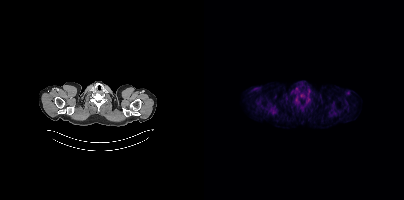
modality: PSMA PET/CT | tracer: 18F-PSMA | view: axial | PET matrix: 200×200
Coordinates are pixels of the whole 404×200 image, on the PET (right) panel. Small PSMA-avid focus (2 to 4 PET voxels across) near (center x, center y): (300, 95).